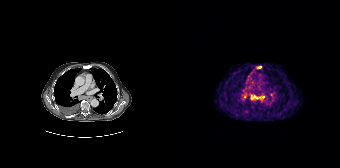
Findings: Coordinates are pixels of the whole 340×168 image, on the PET (right) panel. PSMA-avid tumor lesion bounding boxes (x1, y1, x2, y2): x1=251 y1=95 x2=264 y2=99 / x1=257 y1=66 x2=261 y2=68.
Technique: Paired axial CT (left) and PSMA PET (right), [68Ga]Ga-PSMA-11 tracer. slice position z = -100 mm. PET matrix 168×168, 4.1 mm in-plane voxel size.